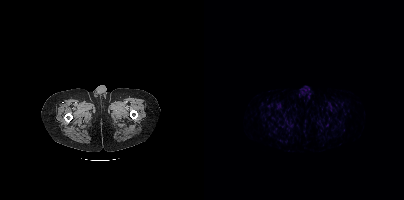
- Left: CT. Right: PSMA PET, same axial level, [68Ga]Ga-PSMA-11 tracer
- acquired on Siemens Biograph mCT Flow 20
- slice 32 of 444
Findings: Negative for PSMA-avid disease on this slice.